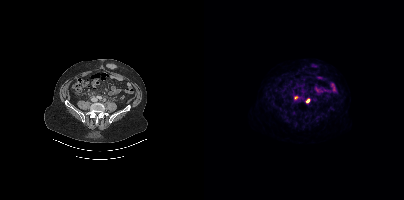
Left: CT. Right: PSMA PET, same axial level, [18F]PSMA-1007 tracer. Acquired on Siemens Biograph mCT Flow 20. PET matrix 200×200, 4.1 mm in-plane voxel size. Coordinates are pixels of the whole 404×200 image, on the PET (right) panel. Small PSMA-avid focus (2 to 4 PET voxels across) near (center x, center y): (295, 97).